modality: PSMA PET/CT | tracer: 18F | view: axial
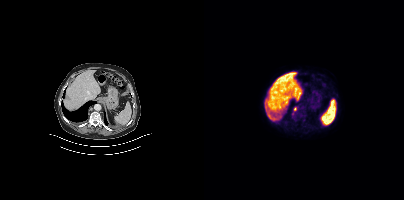
Coordinates are pixels of the whole 404×200 image, on the PET (right) panel. Small PSMA-avid focus (2 to 4 PET voxels across) near (center x, center y): (295, 108).